modality: PSMA PET/CT | tracer: 18F-PSMA | view: axial | PET matrix: 200×200
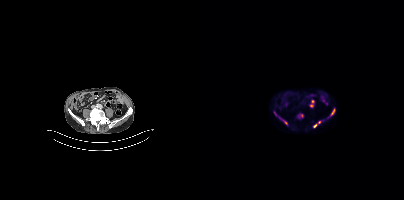
Coordinates are pixels of the whole 404×200 image, on the PET (right) panel. PSMA-avid tumor lesion bounding boxes (x0, y0)-(x1, y1): (313, 120)-(321, 127); (327, 108)-(335, 118); (279, 117)-(287, 124); (274, 111)-(276, 115). Small PSMA-avid focus (2 to 4 PET voxels across) near (center x, center y): (301, 115).